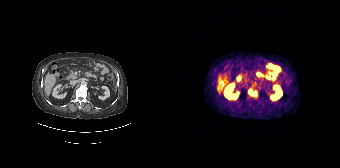
- Two-panel axial: CT | PSMA PET, 68Ga tracer
- slice position z = -1302 mm
Findings: Coordinates are pixels of the whole 340×168 image, on the PET (right) panel. PSMA-avid tumor lesion bounding box (x1, y1, x2, y2): x1=248 y1=89 x2=256 y2=96.